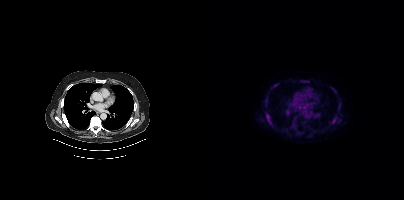
{"modality":"PSMA PET/CT","view":"axial","tracer":"[18F]PSMA-1007","image_size":[404,200],"boxes_on":"pet_panel","coord_format":"x0,y0,x1,y1","partial":true,"lesion_bboxes":[[265,112,272,124],[271,83,278,88],[332,117,336,122],[265,96,268,105],[292,124,296,128]],"small_foci_centers":[[304,81],[339,106],[333,89]]}